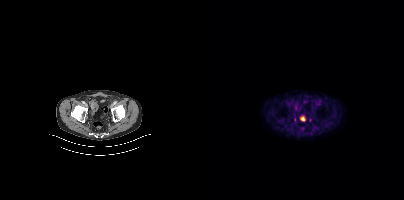
Technique: Left: CT. Right: PSMA PET, same axial level, [18F]PSMA-1007 tracer. slice position z = -938 mm.
Findings: No tumor lesions annotated on this slice.